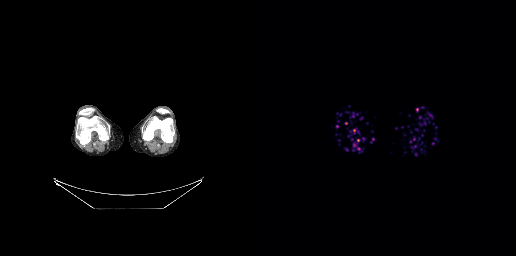
This slice has no annotated PSMA-avid lesion. Two-panel axial: CT | PSMA PET, [18F]PSMA-1007 tracer. Acquired on GE Discovery 690. Slice 1 of 371. PET matrix 256×256, 2.7 mm in-plane voxel size.